Technique: Left: CT. Right: PSMA PET, same axial level, 68Ga tracer. acquired on Siemens Biograph mCT Flow 20. slice 19 of 409. PET matrix 200×200, 4.1 mm in-plane voxel size.
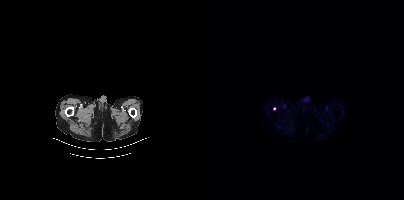
Findings: Coordinates are pixels of the whole 404×200 image, on the PET (right) panel. Small PSMA-avid focus (2 to 4 PET voxels across) near (center x, center y): (274, 108).